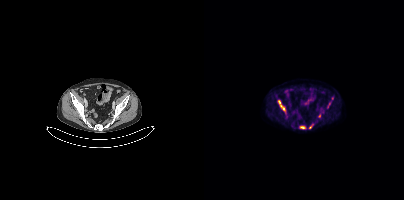
Findings: Coordinates are pixels of the whole 404×200 image, on the PET (right) panel. (showing 5 of 6 foci) PSMA-avid tumor lesion bounding boxes (x0, y0)-(x1, y1): (278, 100)-(285, 111); (300, 126)-(305, 128); (328, 103)-(330, 107). Small PSMA-avid foci (2 to 4 PET voxels across) near (center x, center y): (310, 127); (332, 98).
Technique: Paired axial CT (left) and PSMA PET (right), [18F]PSMA-1007 tracer. acquired on Siemens Biograph mCT Flow 20. slice 106 of 415.